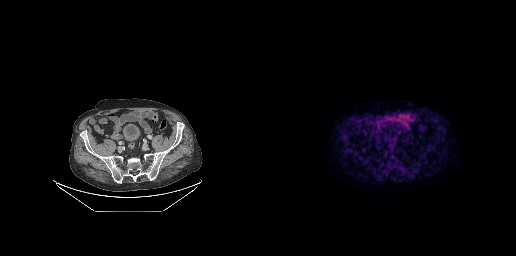
No PSMA-avid tumor lesions on this slice.